Any black rectangle over the head is a privacy mask, not anatomy. Two-panel axial: CT | PSMA PET, [18F]PSMA-1007 tracer. Acquired on Siemens Biograph mCT Flow 20. Slice 417 of 438. PET matrix 200×200, 4.1 mm in-plane voxel size.
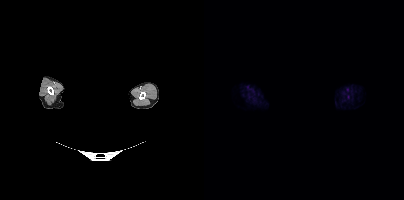
Negative for PSMA-avid disease on this slice.